- Paired axial CT (left) and PSMA PET (right), [18F]PSMA-1007 tracer
- acquired on Siemens Biograph mCT Flow 20
- slice 413 of 963
- PET matrix 200×200, 4.1 mm in-plane voxel size
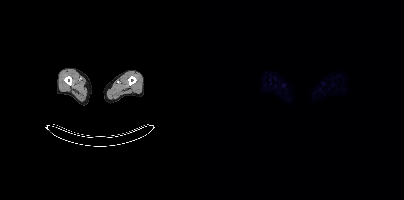
Findings: No tumor lesions annotated on this slice.